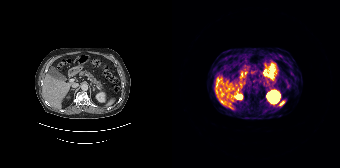
This slice has no annotated PSMA-avid lesion.